- Paired axial CT (left) and PSMA PET (right), 18F tracer
- slice position z = -1503 mm
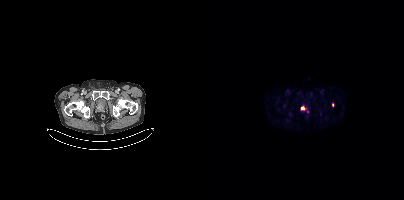
Findings: Coordinates are pixels of the whole 404×200 image, on the PET (right) panel. PSMA-avid tumor lesion bounding box (x1, y1, x2, y2): x1=301 y1=107 x2=308 y2=113. Small PSMA-avid focus (2 to 4 PET voxels across) near (center x, center y): (332, 104).